- Paired axial CT (left) and PSMA PET (right), 18F tracer
- slice 330 of 454
- PET matrix 200×200, 4.1 mm in-plane voxel size
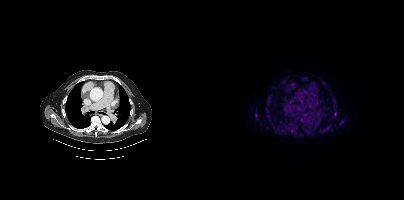
Findings: Coordinates are pixels of the whole 404×200 image, on the PET (right) panel. (showing 1 of 2 foci) Small PSMA-avid focus (2 to 4 PET voxels across) near (center x, center y): (255, 115).